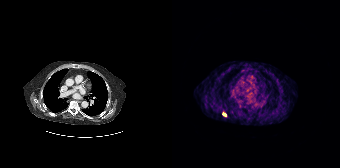
Coordinates are pixels of the whole 340×168 image, on the PET (right) panel. Small PSMA-avid focus (2 to 4 PET voxels across) near (center x, center y): (224, 114). Paired axial CT (left) and PSMA PET (right), 68Ga tracer. Slice 145 of 195.